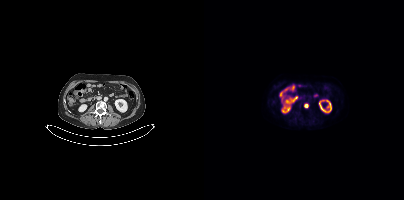
modality: PSMA PET/CT | tracer: [18F]PSMA-1007 | view: axial | PET matrix: 200×200
Coordinates are pixels of the whole 404×200 image, on the PET (right) panel. PSMA-avid tumor lesion bounding box (x1, y1, x2, y2): x1=304 y1=104 x2=308 y2=107.